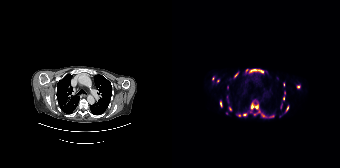
- Two-panel axial: CT | PSMA PET, [18F]PSMA-1007 tracer
- PET matrix 168×168, 4.1 mm in-plane voxel size
Findings: Coordinates are pixels of the whole 340×168 image, on the PET (right) panel. (showing 15 of 17 foci) PSMA-avid tumor lesion bounding boxes (x0,y0,x1,y1): [250,102,266,117], [246,69,263,73], [220,101,222,107], [234,72,238,77], [286,106,288,111], [283,96,284,100], [269,115,273,117]. Small PSMA-avid foci (2 to 4 PET voxels across) near (center x, center y): (298, 86), (244, 114), (230, 108), (218, 81), (239, 115), (284, 93), (212, 78), (254, 114).